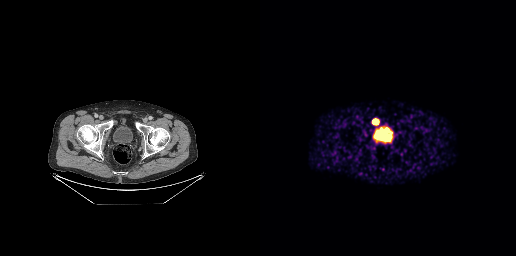
{"modality":"PSMA PET/CT","view":"axial","tracer":"68Ga","image_size":[516,256],"boxes_on":"pet_panel","coord_format":"x0,y0,x1,y1","lesion_bboxes":[[373,120,377,123]]}